Paired axial CT (left) and PSMA PET (right), 18F-PSMA tracer. Acquired on Siemens Biograph mCT Flow 20. PET matrix 200×200, 4.1 mm in-plane voxel size.
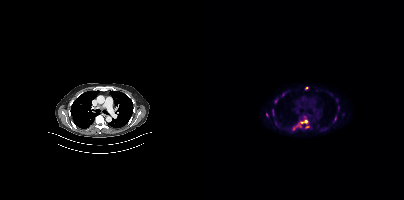
Coordinates are pixels of the whole 404×200 image, on the PET (right) panel. PSMA-avid tumor lesion bounding boxes (partial; 4 more foci not listed):
| # | x0 | y0 | x1 | y1 |
|---|---|---|---|---|
| 1 | 296 | 120 | 308 | 126 |
| 2 | 305 | 126 | 309 | 128 |
Small PSMA-avid foci (2 to 4 PET voxels across) near (center x, center y): (276, 100); (293, 127); (283, 94); (266, 115); (306, 87); (335, 118).